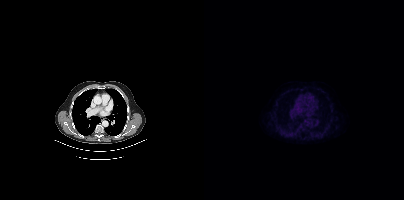
No PSMA-avid tumor lesions on this slice.